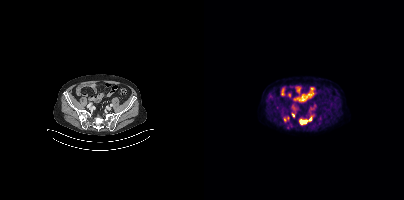
{"image_size":[404,200],"boxes_on":"pet_panel","coord_format":"x0,y0,x1,y1","partial":true,"lesion_bboxes":[[300,116,313,123],[292,113,294,117]],"small_foci_centers":[[284,119]],"modality":"PSMA PET/CT","view":"axial","tracer":"18F"}